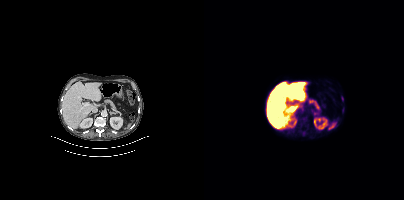
Findings: Coordinates are pixels of the whole 404×200 image, on the PET (right) panel. PSMA-avid tumor lesion bounding box (x0,y0,x1,y1): [341,96,343,102]. Small PSMA-avid focus (2 to 4 PET voxels across) near (center x, center y): (343, 108).
- Left: CT. Right: PSMA PET, same axial level, 18F-PSMA tracer
- acquired on Siemens Biograph mCT Flow 20